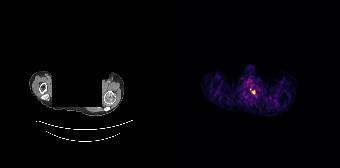
{"modality":"PSMA PET/CT","view":"axial","tracer":"68Ga","image_size":[340,168],"boxes_on":"pet_panel","coord_format":"x0,y0,x1,y1","redaction":"rectangular block over head set to black","partial":true,"lesion_bboxes":[],"small_foci_centers":[[253,92]]}